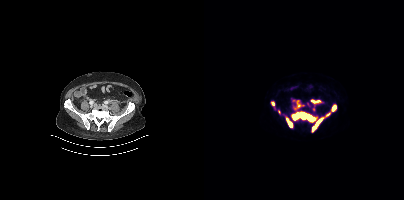
{"modality":"PSMA PET/CT","view":"axial","tracer":"[18F]PSMA-1007","image_size":[404,200],"boxes_on":"pet_panel","coord_format":"x0,y0,x1,y1","partial":true,"lesion_bboxes":[[291,111,317,122],[312,112,330,132],[286,117,292,127],[311,99,321,103],[331,104,336,111],[297,100,300,107]],"small_foci_centers":[[272,103]]}